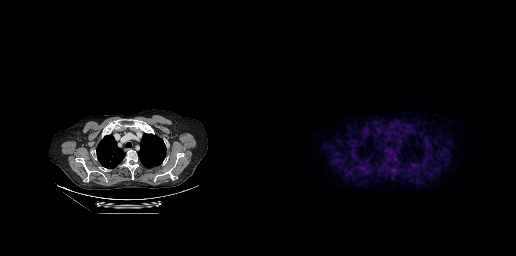
No tumor lesions annotated on this slice.